Paired axial CT (left) and PSMA PET (right), 68Ga-PSMA tracer. Slice 27 of 299. PET matrix 256×256, 2.7 mm in-plane voxel size.
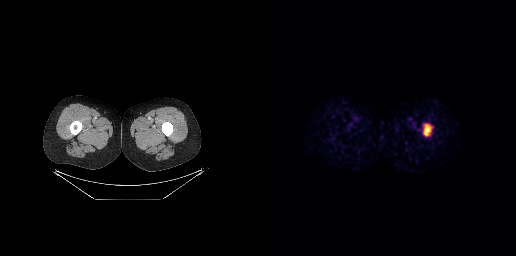
Coordinates are pixels of the whole 516×256 image, on the PET (right) panel. PSMA-avid tumor lesion bounding boxes:
| # | x0 | y0 | x1 | y1 |
|---|---|---|---|---|
| 1 | 424 | 124 | 430 | 135 |